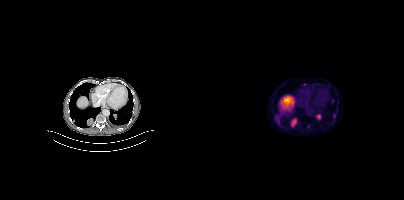
Coordinates are pixels of the whole 404×200 image, on the PET (right) panel. (showing 7 of 9 foci) PSMA-avid tumor lesion bounding boxes (x1, y1, x2, y2): x1=291 y1=118 x2=296 y2=126 | x1=317 y1=115 x2=320 y2=120 | x1=331 y1=98 x2=333 y2=103. Small PSMA-avid foci (2 to 4 PET voxels across) near (center x, center y): (278, 122) | (308, 126) | (334, 115) | (274, 118).